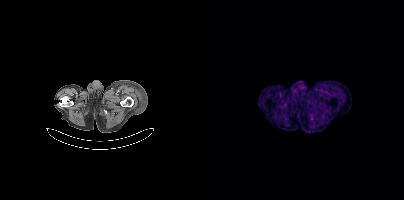
Paired axial CT (left) and PSMA PET (right), [68Ga]Ga-PSMA-11 tracer. No tumor lesions annotated on this slice.